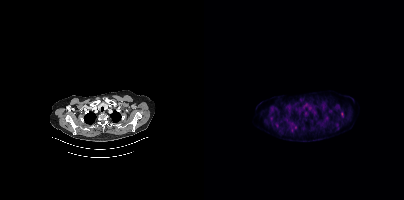
Findings: Coordinates are pixels of the whole 404×200 image, on the PET (right) panel. (showing 1 of 2 foci) PSMA-avid tumor lesion bounding box (x0, y0)-(x1, y1): (341, 112)-(343, 116).
Technique: Left: CT. Right: PSMA PET, same axial level, [18F]PSMA-1007 tracer. slice position z = -989 mm.